- Left: CT. Right: PSMA PET, same axial level, 18F tracer
- acquired on Siemens Biograph mCT Flow 20
- PET matrix 200×200, 4.1 mm in-plane voxel size
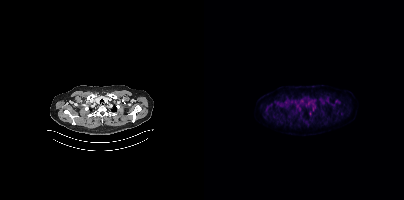
Findings: Coordinates are pixels of the whole 404×200 image, on the PET (right) panel. Small PSMA-avid focus (2 to 4 PET voxels across) near (center x, center y): (310, 113).